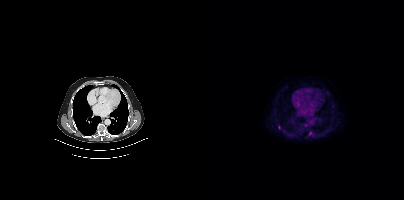
modality: PSMA PET/CT | tracer: 18F-PSMA | view: axial | PET matrix: 200×200
Only PSMA-avid lesion pieces thinner than 2 PET voxels on this slice (not listed).